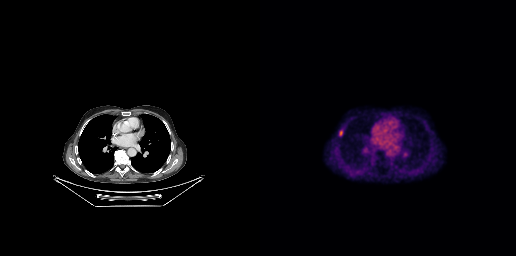
{"modality":"PSMA PET/CT","view":"axial","tracer":"[18F]PSMA-1007","image_size":[516,256],"boxes_on":"pet_panel","coord_format":"x0,y0,x1,y1","lesion_bboxes":[[339,130,342,135]]}